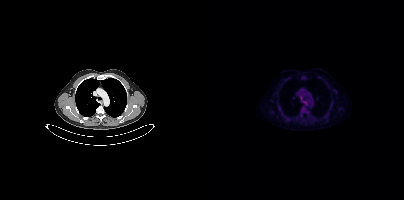
Findings: No PSMA-avid tumor lesions on this slice.
- Paired axial CT (left) and PSMA PET (right), 18F tracer
- slice position z = -1194 mm